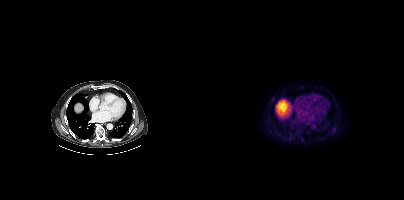
- Left: CT. Right: PSMA PET, same axial level, 18F tracer
Findings: Only PSMA-avid lesion pieces thinner than 2 PET voxels on this slice (not listed).